Two-panel axial: CT | PSMA PET, [18F]PSMA-1007 tracer. Slice position z = -798 mm. PET matrix 200×200, 4.1 mm in-plane voxel size.
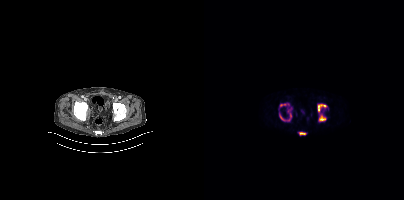
Coordinates are pixels of the whole 404×200 image, on the PET (right) panel. PSMA-avid tumor lesion bounding boxes (partial; 1 more focus not listed):
| # | x0 | y0 | x1 | y1 |
|---|---|---|---|---|
| 1 | 318 | 104 | 326 | 112 |
| 2 | 319 | 114 | 326 | 121 |
| 3 | 279 | 113 | 285 | 120 |
| 4 | 280 | 103 | 288 | 106 |
| 5 | 299 | 132 | 306 | 135 |
| 6 | 287 | 113 | 291 | 120 |